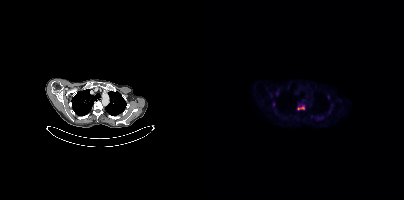
Technique: Left: CT. Right: PSMA PET, same axial level, [18F]PSMA-1007 tracer. acquired on Siemens Biograph mCT Flow 20.
Findings: Coordinates are pixels of the whole 404×200 image, on the PET (right) panel. (showing 3 of 5 foci) PSMA-avid tumor lesion bounding boxes (x0, y0)-(x1, y1): (297, 105)-(304, 110) | (327, 95)-(329, 99). Small PSMA-avid focus (2 to 4 PET voxels across) near (center x, center y): (273, 105).